modality: PSMA PET/CT | tracer: [18F]PSMA-1007 | view: axial | PET matrix: 256×256
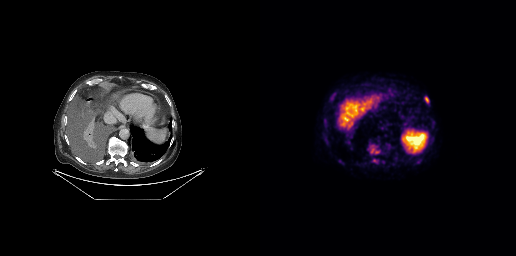
Coordinates are pixels of the whole 516×256 image, on the PET (right) panel. (showing 3 of 6 foci) PSMA-avid tumor lesion bounding boxes (x0,y0,x1,y1): [371,148,379,153]; [425,98,429,102]. Small PSMA-avid focus (2 to 4 PET voxels across) near (center x, center y): (374, 160).